modality: PSMA PET/CT | tracer: [18F]PSMA-1007 | view: axial | PET matrix: 256×256
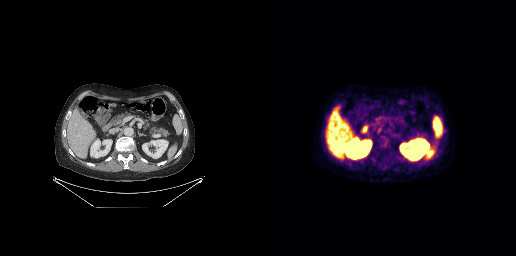
This slice has no annotated PSMA-avid lesion.